Technique: Two-panel axial: CT | PSMA PET, [18F]PSMA-1007 tracer.
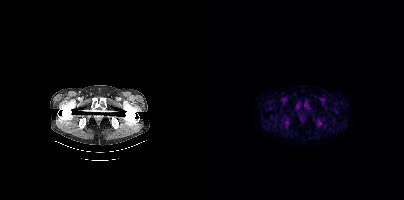
Findings: No PSMA-avid tumor lesions on this slice.